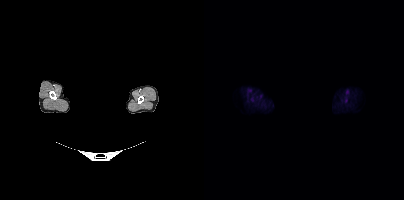
Findings: No PSMA-avid tumor lesions on this slice.
Technique: Left: CT. Right: PSMA PET, same axial level, 18F-PSMA tracer.
Note: Head region blanked for anonymization (face removed).